modality: PSMA PET/CT | tracer: 18F-PSMA | view: axial | PET matrix: 200×200
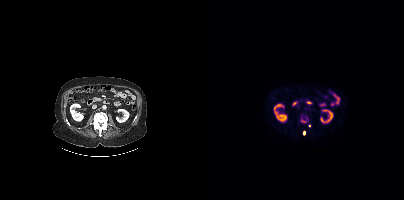
Coordinates are pixels of the whole 404×200 image, on the PET (right) panel. (showing 1 of 2 foci) Small PSMA-avid focus (2 to 4 PET voxels across) near (center x, center y): (304, 132).